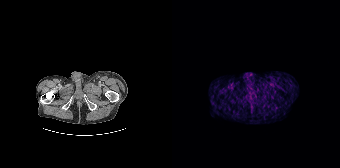
Paired axial CT (left) and PSMA PET (right), 68Ga-PSMA tracer. Slice 30 of 195. This slice has no annotated PSMA-avid lesion.